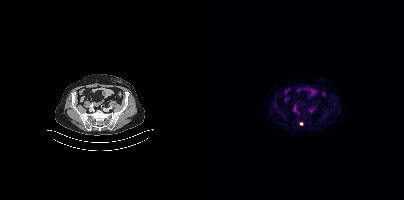
{"image_size":[404,200],"boxes_on":"pet_panel","coord_format":"x0,y0,x1,y1","lesion_bboxes":[],"small_foci_centers":[[301,123]],"modality":"PSMA PET/CT","view":"axial","tracer":"18F"}